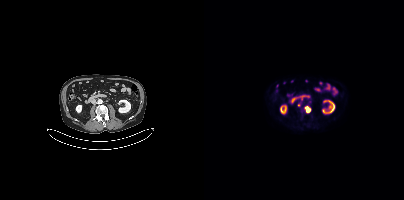
{"image_size":[404,200],"boxes_on":"pet_panel","coord_format":"x0,y0,x1,y1","partial":true,"lesion_bboxes":[[305,106,309,112],[298,102,300,106]],"modality":"PSMA PET/CT","view":"axial","tracer":"18F-PSMA"}